Technique: Two-panel axial: CT | PSMA PET, 68Ga-PSMA tracer. acquired on Siemens Biograph mCT Flow 20.
Note: Any black rectangle over the head is a privacy mask, not anatomy.
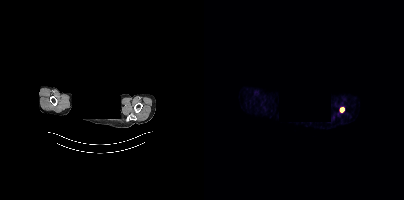
Findings: Coordinates are pixels of the whole 404×200 image, on the PET (right) panel. Small PSMA-avid focus (2 to 4 PET voxels across) near (center x, center y): (341, 109).